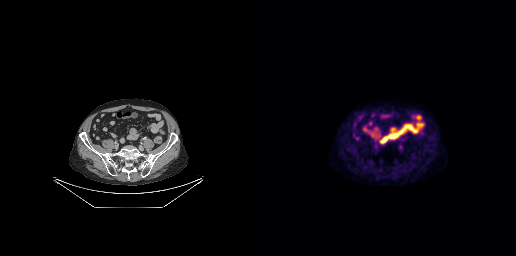
- Left: CT. Right: PSMA PET, same axial level, [18F]PSMA-1007 tracer
- slice position z = -568 mm
- PET matrix 256×256, 2.7 mm in-plane voxel size
Findings: No PSMA-avid tumor lesions on this slice.